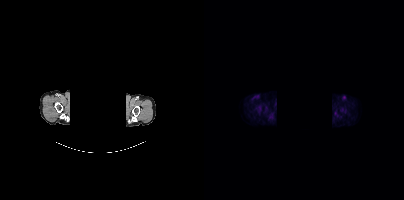
{"modality":"PSMA PET/CT","view":"axial","tracer":"18F","image_size":[404,200],"boxes_on":"pet_panel","coord_format":"x0,y0,x1,y1","psma_avid_lesions":false,"deidentification":"head region blanked (face removed)"}